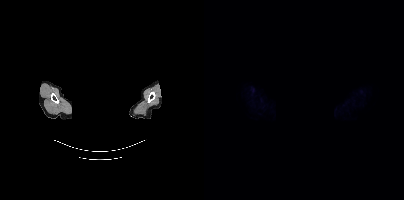
No tumor lesions annotated on this slice. Two-panel axial: CT | PSMA PET, 18F-PSMA tracer. Slice position z = -831 mm. PET matrix 200×200, 4.1 mm in-plane voxel size. The face region was removed for patient privacy by blanking a rectangle over the head.